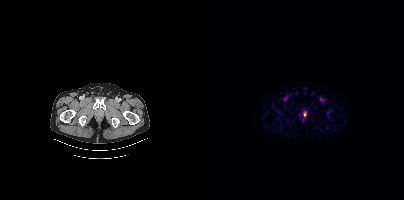
- Two-panel axial: CT | PSMA PET, 18F tracer
Findings: Coordinates are pixels of the whole 404×200 image, on the PET (right) panel. PSMA-avid tumor lesion bounding box (x0, y0)-(x1, y1): (304, 112)-(306, 116).